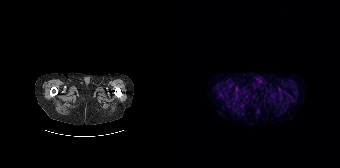
{"image_size":[340,168],"boxes_on":"pet_panel","coord_format":"x0,y0,x1,y1","psma_avid_lesions":false,"modality":"PSMA PET/CT","view":"axial","tracer":"[68Ga]Ga-PSMA-11"}